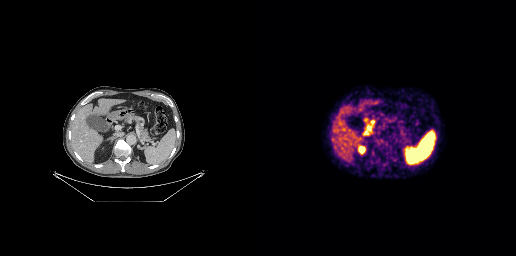
{"modality":"PSMA PET/CT","view":"axial","tracer":"18F","image_size":[516,256],"boxes_on":"pet_panel","coord_format":"x0,y0,x1,y1","psma_avid_lesions":false}